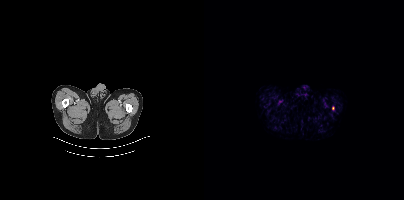
No PSMA-avid tumor lesions on this slice.